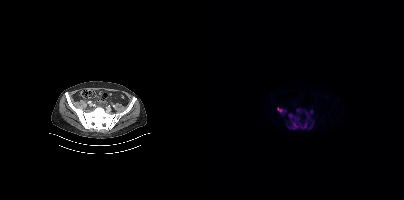
{"modality":"PSMA PET/CT","view":"axial","tracer":"[18F]PSMA-1007","image_size":[404,200],"boxes_on":"pet_panel","coord_format":"x0,y0,x1,y1","partial":true,"lesion_bboxes":[[288,110,313,129],[278,108,286,113]],"small_foci_centers":[[311,128]]}